- Paired axial CT (left) and PSMA PET (right), 18F-PSMA tracer
- PET matrix 200×200, 4.1 mm in-plane voxel size
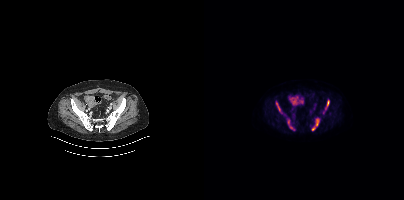
Findings: Coordinates are pixels of the whole 404×200 image, on the PET (right) panel. PSMA-avid tumor lesion bounding boxes (x0, y0)-(x1, y1): (312, 118)-(319, 130) / (287, 119)-(294, 130) / (276, 101)-(281, 112) / (325, 100)-(329, 109).